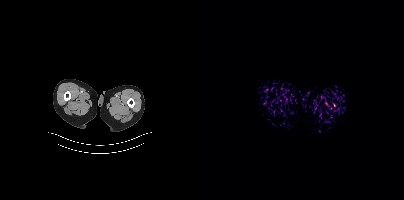
- Two-panel axial: CT | PSMA PET, [18F]PSMA-1007 tracer
- slice position z = -977 mm
Findings: This slice has no annotated PSMA-avid lesion.